modality: PSMA PET/CT | tracer: [18F]PSMA-1007 | view: axial
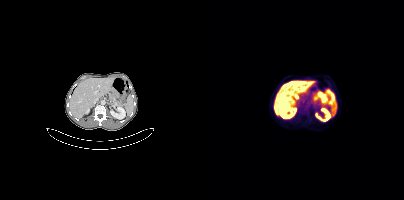
Coordinates are pixels of the whole 404×200 image, on the PET (right) panel. PSMA-avid tumor lesion bounding box (x0, y0)-(x1, y1): (299, 106)-(307, 113).